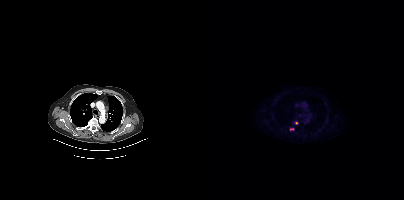
Coordinates are pixels of the whole 404×200 image, on the PET (right) panel. Small PSMA-avid foci (2 to 4 PET voxels across) near (center x, center y): (291, 129) / (296, 123). Paired axial CT (left) and PSMA PET (right), [18F]PSMA-1007 tracer. PET matrix 200×200, 4.1 mm in-plane voxel size.